Two-panel axial: CT | PSMA PET, 18F tracer. Acquired on Siemens Biograph mCT Flow 20. Slice 173 of 389. PET matrix 200×200, 4.1 mm in-plane voxel size.
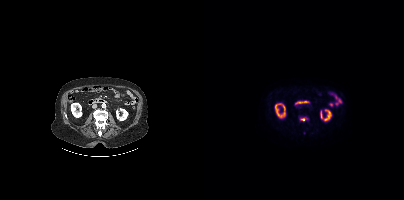
Coordinates are pixels of the whole 404×200 image, on the PET (right) panel. Small PSMA-avid focus (2 to 4 PET voxels across) near (center x, center y): (303, 119).